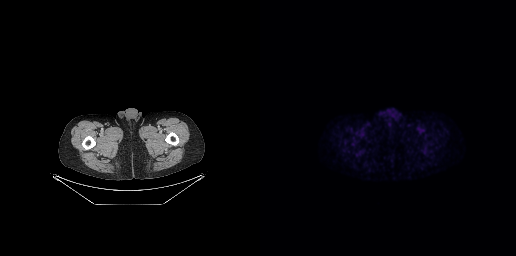
No PSMA-avid tumor lesions on this slice.